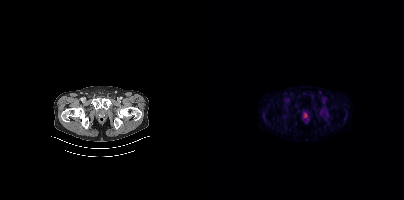
{"modality":"PSMA PET/CT","view":"axial","tracer":"68Ga-PSMA","image_size":[404,200],"boxes_on":"pet_panel","coord_format":"x0,y0,x1,y1","lesion_bboxes":[],"small_foci_centers":[[305,114]]}